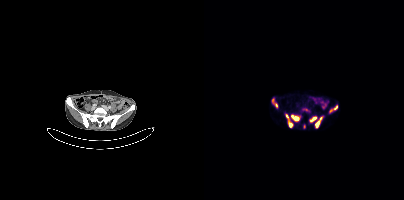
{"modality":"PSMA PET/CT","view":"axial","tracer":"[68Ga]Ga-PSMA-11","image_size":[404,200],"boxes_on":"pet_panel","coord_format":"x0,y0,x1,y1","lesion_bboxes":[[291,115,299,120],[272,98,277,107],[315,117,321,127],[310,116,316,122],[330,105,337,112],[288,121,292,127],[286,114,288,118]],"small_foci_centers":[[304,126]]}